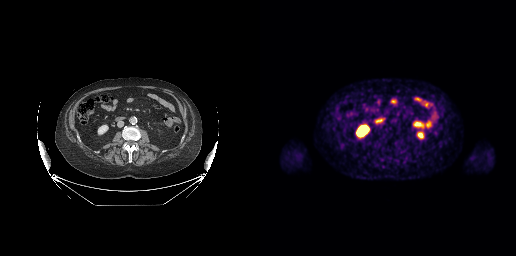
Paired axial CT (left) and PSMA PET (right), [18F]PSMA-1007 tracer. Acquired on GE Discovery 690. PET matrix 256×256, 2.7 mm in-plane voxel size. Negative for PSMA-avid disease on this slice.